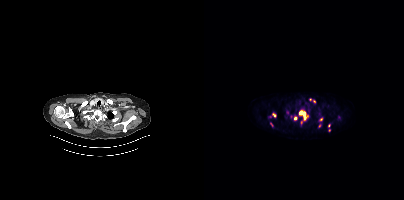
Coordinates are pixels of the whole 404×200 image, on the PET (right) panel. (showing 9 of 11 foci) PSMA-avid tumor lesion bounding boxes (x1, y1, x2, y2): x1=299 y1=110 x2=308 y2=120; x1=294 y1=116 x2=297 y2=120; x1=272 y1=113 x2=276 y2=117. Small PSMA-avid foci (2 to 4 PET voxels across) near (center x, center y): (314, 101); (320, 119); (301, 122); (310, 99); (328, 125); (319, 125).